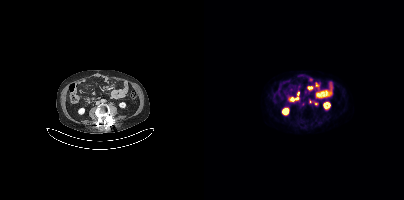
{"modality":"PSMA PET/CT","view":"axial","tracer":"18F","image_size":[404,200],"boxes_on":"pet_panel","coord_format":"x0,y0,x1,y1","partial":true,"lesion_bboxes":[[291,97,298,100],[308,86,312,89]],"small_foci_centers":[[316,103],[310,101]]}